Technique: Paired axial CT (left) and PSMA PET (right), [18F]PSMA-1007 tracer. acquired on Siemens Biograph mCT Flow 20.
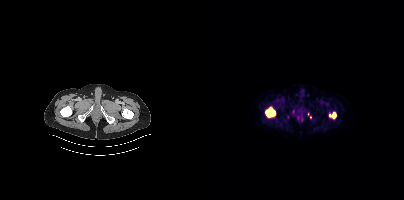
Findings: Coordinates are pixels of the whole 404×200 image, on the PET (right) panel. PSMA-avid tumor lesion bounding boxes (x1, y1, x2, y2): x1=265 y1=107 x2=275 y2=117 / x1=329 y1=112 x2=336 y2=118.